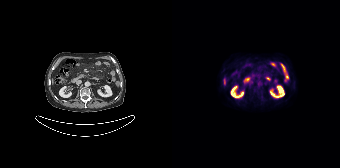
- Left: CT. Right: PSMA PET, same axial level, [18F]PSMA-1007 tracer
- acquired on Siemens Biograph 64-4R TruePoint
- PET matrix 168×168, 4.1 mm in-plane voxel size
Findings: Negative for PSMA-avid disease on this slice.